Left: CT. Right: PSMA PET, same axial level, 18F-PSMA tracer. Acquired on GE Discovery 690.
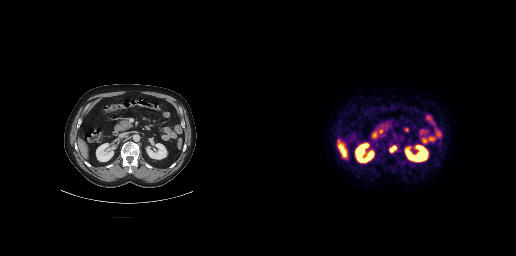
Coordinates are pixels of the whole 516×256 image, on the PET (right) panel. PSMA-avid tumor lesion bounding box (x1, y1, x2, y2): x1=389 y1=145 x2=396 y2=152.